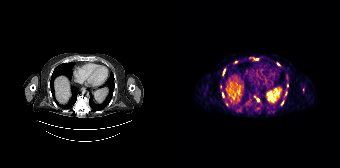
Coordinates are pixels of the whole 340×168 image, on the PET (right) panel. (showing 9 of 11 foci) PSMA-avid tumor lesion bounding boxes (x0,y0,x1,y1): [281,101,283,105]; [223,69,225,74]. Small PSMA-avid foci (2 to 4 PET voxels across) near (center x, center y): (258, 100); (256, 59); (236, 62); (278, 64); (227, 104); (222, 94); (287, 84).